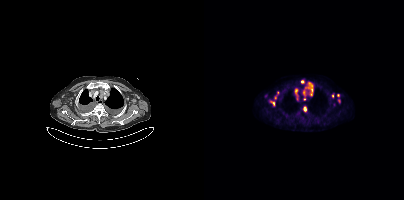
Coordinates are pixels of the whole 404×200 image, on the PET (right) panel. (showing 12 of 13 foci) PSMA-avid tumor lesion bounding boxes (x0,y0,x1,y1): [305,84,313,95], [269,95,276,106], [303,106,306,111], [295,89,297,95], [303,90,305,95]. Small PSMA-avid foci (2 to 4 PET voxels across) near (center x, center y): (302, 81), (338, 95), (339, 100), (304, 99), (332, 95), (277, 92), (265, 95).